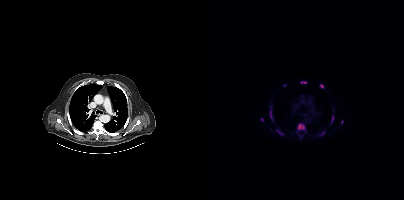
Coordinates are pixels of the whole 404×200 image, on the PET (right) panel. PSMA-avid tumor lesion bounding boxes (x0,y0,x1,y1): [296,123,305,132], [270,110,273,120], [276,129,283,135], [300,81,306,83], [320,84,324,88], [331,115,333,123], [321,131,324,135]. Small PSMA-avid foci (2 to 4 PET voxels across) near (center x, center y): (262, 119), (342, 121), (300, 135), (284, 85), (270, 107).